modality: PSMA PET/CT | tracer: 18F | view: axial | PET matrix: 200×200
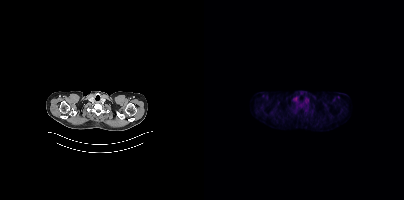
No tumor lesions annotated on this slice.